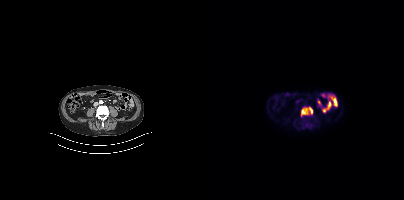
Coordinates are pixels of the whole 404×200 image, on the PET (right) panel. PSMA-avid tumor lesion bounding boxes:
| # | x0 | y0 | x1 | y1 |
|---|---|---|---|---|
| 1 | 301 | 107 | 312 | 115 |
Small PSMA-avid focus (2 to 4 PET voxels across) near (center x, center y): (306, 126).
Paired axial CT (left) and PSMA PET (right), [18F]PSMA-1007 tracer. Acquired on Siemens Biograph mCT Flow 20. PET matrix 200×200, 4.1 mm in-plane voxel size.